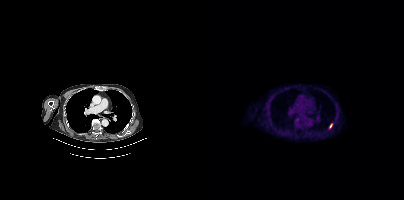
Paired axial CT (left) and PSMA PET (right), 18F-PSMA tracer. Acquired on Siemens Biograph mCT Flow 20. Slice position z = 176 mm. Coordinates are pixels of the whole 404×200 image, on the PET (right) panel. PSMA-avid tumor lesion bounding box (x1, y1, x2, y2): x1=329 y1=123 x2=332 y2=128.